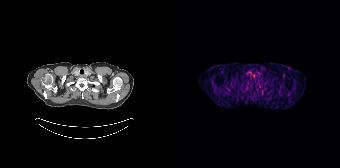
- Left: CT. Right: PSMA PET, same axial level, 68Ga tracer
- acquired on Siemens Biograph 64-4R TruePoint
- slice position z = -1115 mm
Findings: Negative for PSMA-avid disease on this slice.